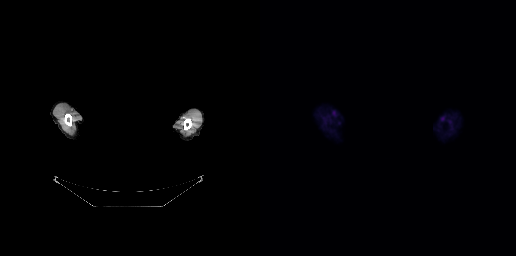
An anonymization step blacked out a rectangle over the head in this scan.
No PSMA-avid tumor lesions on this slice.